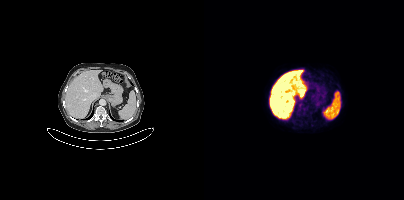
Coordinates are pixels of the whole 404×200 image, on the PET (right) panel. Small PSMA-avid foci (2 to 4 PET voxels across) near (center x, center y): (298, 110) (309, 105).
modality: PSMA PET/CT | tracer: 18F | view: axial | PET matrix: 200×200